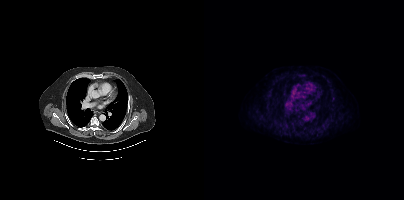
Negative for PSMA-avid disease on this slice.